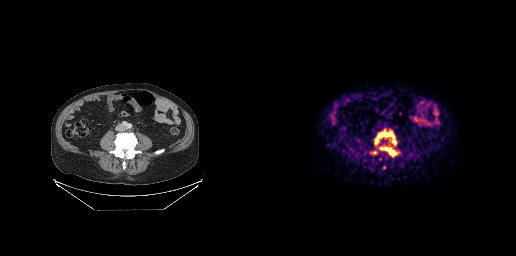
Two-panel axial: CT | PSMA PET, 68Ga-PSMA tracer.
Coordinates are pixels of the whole 516×256 image, on the PET (right) panel. PSMA-avid tumor lesion bounding boxes:
| # | x0 | y0 | x1 | y1 |
|---|---|---|---|---|
| 1 | 374 | 130 | 396 | 145 |
| 2 | 379 | 146 | 398 | 156 |
Small PSMA-avid focus (2 to 4 PET voxels across) near (center x, center y): (384, 167).